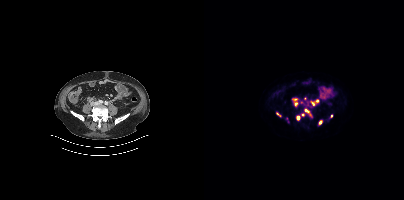
modality: PSMA PET/CT | tracer: 18F | view: axial
Coordinates are pixels of the whole 404×200 image, on the PET (right) panel. (showing 12 of 13 foci) PSMA-avid tumor lesion bounding boxes (x0, y0)-(x1, y1): (296, 116)-(299, 120); (305, 109)-(309, 112); (311, 101)-(314, 105); (319, 120)-(321, 124); (292, 99)-(297, 100). Small PSMA-avid foci (2 to 4 PET voxels across) near (center x, center y): (296, 103); (317, 101); (305, 98); (303, 114); (301, 102); (331, 116); (277, 113).